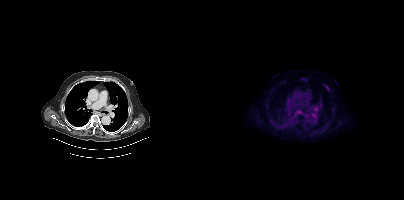
Coordinates are pixels of the whole 404×200 image, on the PET (right) panel. PSMA-avid tumor lesion bounding box (x0, y0)-(x1, y1): (326, 86)-(328, 90).